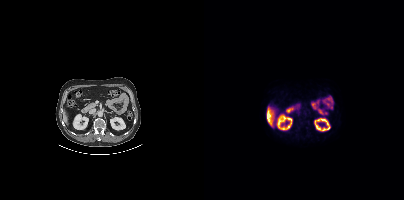
modality: PSMA PET/CT | tracer: 18F-PSMA | view: axial | PET matrix: 200×200
Only PSMA-avid lesion pieces thinner than 2 PET voxels on this slice (not listed).